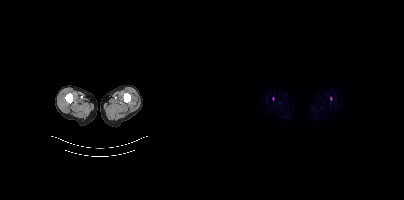
Technique: Paired axial CT (left) and PSMA PET (right), [18F]PSMA-1007 tracer. slice position z = -990 mm.
Findings: Coordinates are pixels of the whole 404×200 image, on the PET (right) panel. Small PSMA-avid foci (2 to 4 PET voxels across) near (center x, center y): (273, 98) / (330, 98).